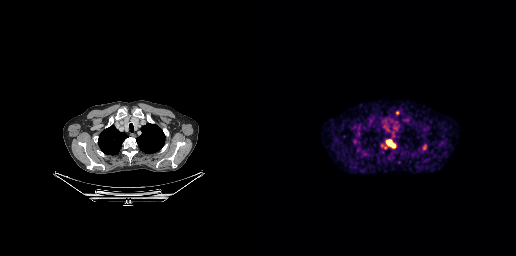
Findings: Coordinates are pixels of the whole 516×256 image, on the PET (right) panel. (showing 2 of 3 foci) PSMA-avid tumor lesion bounding boxes (x1, y1, x2, y2): x1=387 y1=140 x2=395 y2=147 | x1=422 y1=145 x2=426 y2=149.
Technique: Two-panel axial: CT | PSMA PET, 68Ga tracer. acquired on GE Discovery 690. slice 212 of 263.